Technique: Paired axial CT (left) and PSMA PET (right), 18F tracer. slice 263 of 354. PET matrix 200×200, 4.1 mm in-plane voxel size.
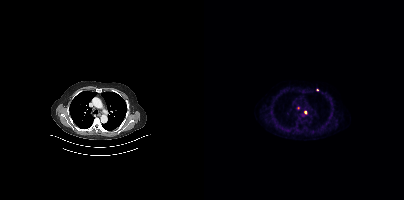
Findings: Coordinates are pixels of the whole 404×200 image, on the PET (right) panel. Small PSMA-avid foci (2 to 4 PET voxels across) near (center x, center y): (305, 112) | (317, 89) | (298, 107).